modality: PSMA PET/CT | tracer: 18F-PSMA | view: axial
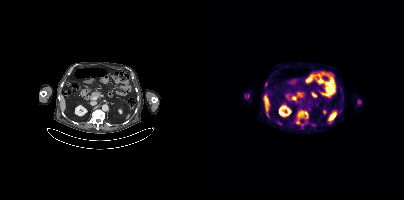
Coordinates are pixels of the whole 404×200 image, on the PET (right) panel. (showing 2 of 3 foci) PSMA-avid tumor lesion bounding box (x0, y0)-(x1, y1): (298, 111)-(307, 117). Small PSMA-avid focus (2 to 4 PET voxels across) near (center x, center y): (297, 122).